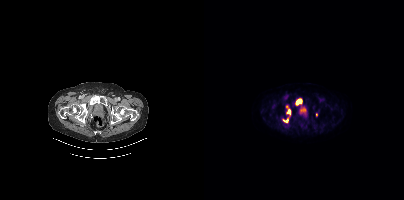
Technique: Two-panel axial: CT | PSMA PET, 18F-PSMA tracer.
Findings: Coordinates are pixels of the whole 404×200 image, on the PET (right) panel. PSMA-avid tumor lesion bounding boxes (x1, y1, x2, y2): x1=296 y1=99 x2=301 y2=104 / x1=287 y1=109 x2=290 y2=114 / x1=283 y1=119 x2=287 y2=122. Small PSMA-avid focus (2 to 4 PET voxels across) near (center x, center y): (316, 114).